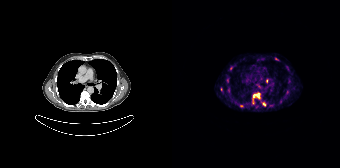
Coordinates are pixels of the whole 340×168 image, on the PET (right) panel. PSMA-avid tumor lesion bounding boxes (x0,y0,x1,y1): [252,93,260,103]; [262,102,265,106]. Small PSMA-avid foci (2 to 4 PET voxels across) near (center x, center y): (276, 58); (241, 106); (227, 80); (289, 81); (266, 81); (221, 89); (228, 90). Paired axial CT (left) and PSMA PET (right), 68Ga-PSMA tracer. Acquired on Siemens Biograph 64-4R TruePoint.